- Left: CT. Right: PSMA PET, same axial level, 18F tracer
- acquired on Siemens Biograph mCT Flow 20
- slice 299 of 367
- PET matrix 200×200, 4.1 mm in-plane voxel size
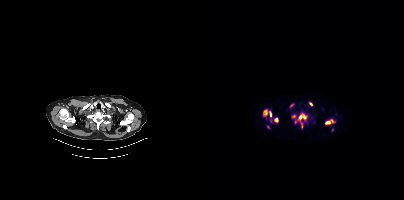
Findings: Coordinates are pixels of the whole 404×200 image, on the PET (right) panel. (showing 8 of 10 foci) PSMA-avid tumor lesion bounding boxes (x0,y0,x1,y1): [298,114,306,119], [325,119,334,124], [264,110,267,114], [274,118,278,122], [269,111,271,116]. Small PSMA-avid foci (2 to 4 PET voxels across) near (center x, center y): (293, 116), (268, 127), (310, 103).